Paired axial CT (left) and PSMA PET (right), 18F tracer. PET matrix 200×200, 4.1 mm in-plane voxel size.
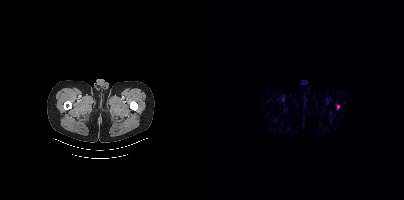
Coordinates are pixels of the whole 404×200 image, on the PET (right) panel. PSMA-avid tumor lesion bounding boxes:
| # | x0 | y0 | x1 | y1 |
|---|---|---|---|---|
| 1 | 336 | 105 | 339 | 109 |